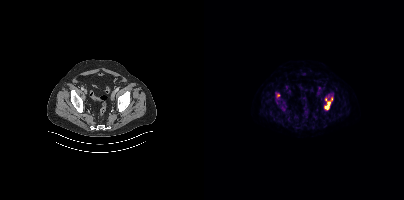
Two-panel axial: CT | PSMA PET, 18F-PSMA tracer.
Coordinates are pixels of the whole 404×200 image, on the PET (right) panel. PSMA-avid tumor lesion bounding boxes:
| # | x0 | y0 | x1 | y1 |
|---|---|---|---|---|
| 1 | 324 | 97 | 332 | 109 |
| 2 | 276 | 93 | 280 | 97 |